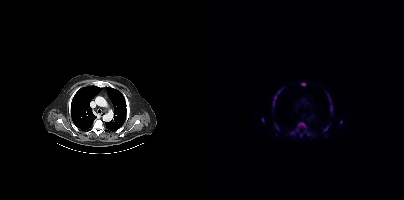
{"modality":"PSMA PET/CT","view":"axial","tracer":"[18F]PSMA-1007","image_size":[404,200],"boxes_on":"pet_panel","coord_format":"x0,y0,x1,y1","partial":true,"lesion_bboxes":[[289,122,305,135],[327,94,332,112],[273,90,280,106],[301,83,305,85],[275,124,278,130],[324,126,328,130]],"small_foci_centers":[[263,119],[301,135],[341,122],[304,131]]}